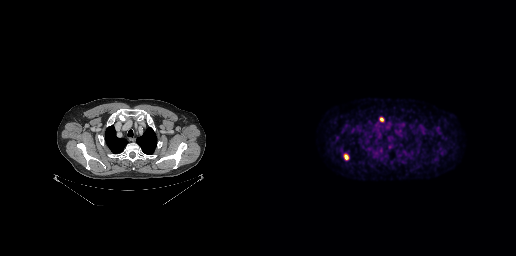
modality: PSMA PET/CT | tracer: 18F | view: axial | PET matrix: 256×256
Coordinates are pixels of the whole 516×256 image, on the PET (right) panel. PSMA-avid tumor lesion bounding boxes (x1, y1, x2, y2): x1=344 y1=154 x2=348 y2=159 | x1=379 y1=117 x2=383 y2=121.